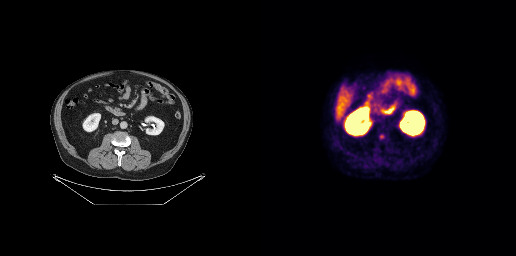
Coordinates are pixels of the whole 516×256 image, on the PET (right) panel. Small PSMA-avid focus (2 to 4 PET voxels across) near (center x, center y): (381, 136).